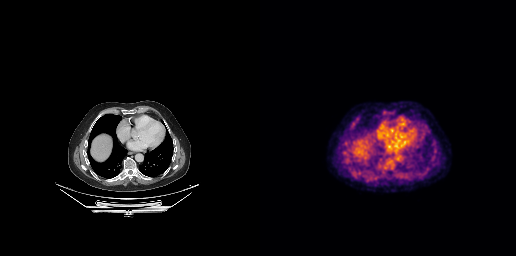
No PSMA-avid tumor lesions on this slice.